Left: CT. Right: PSMA PET, same axial level, [18F]PSMA-1007 tracer. Slice 59 of 431.
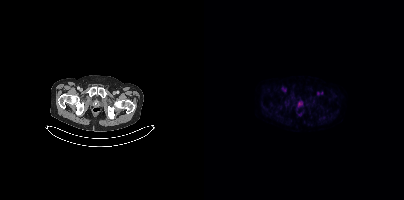
Negative for PSMA-avid disease on this slice.